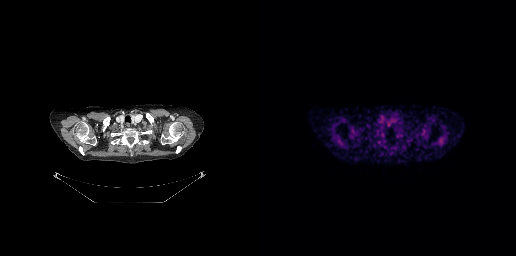
No tumor lesions annotated on this slice.